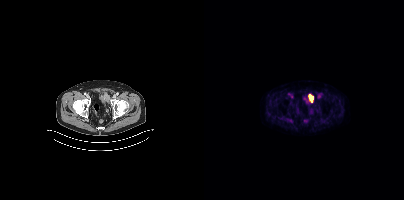
Findings: Coordinates are pixels of the whole 404×200 image, on the PET (right) panel. PSMA-avid tumor lesion bounding box (x1, y1, x2, y2): x1=287 y1=118 x2=292 y2=122.
Technique: Two-panel axial: CT | PSMA PET, 18F-PSMA tracer. acquired on Siemens Biograph mCT Flow 20. slice position z = -1678 mm. PET matrix 200×200, 4.1 mm in-plane voxel size.